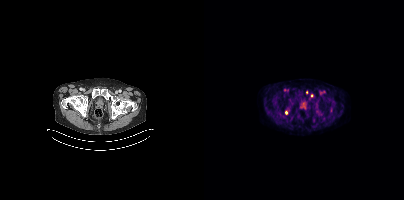
modality: PSMA PET/CT | tracer: [18F]PSMA-1007 | view: axial | PET matrix: 200×200
Coordinates are pixels of the whole 404×200 image, on the PET (right) panel. Small PSMA-avid foci (2 to 4 PET voxels across) near (center x, center y): (286, 112) | (306, 92) | (311, 95).